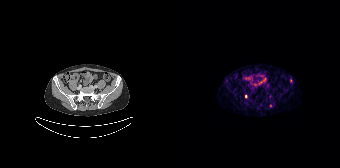
Coordinates are pixels of the whole 340×168 image, on the PET (right) panel. Small PSMA-avid foci (2 to 4 PET voxels across) near (center x, center y): (246, 96); (270, 105); (290, 80).
modality: PSMA PET/CT | tracer: [68Ga]Ga-PSMA-11 | view: axial | PET matrix: 168×168